Paired axial CT (left) and PSMA PET (right), 18F tracer. Acquired on Siemens Biograph mCT Flow 20.
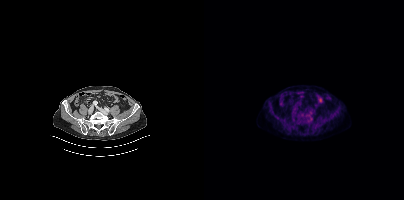
Coordinates are pixels of the whole 404×200 image, on the PET (right) panel. (showing 1 of 2 foci) Small PSMA-avid focus (2 to 4 PET voxels across) near (center x, center y): (294, 112).